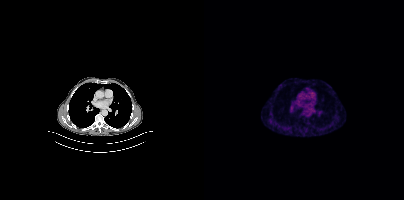
No tumor lesions annotated on this slice. Two-panel axial: CT | PSMA PET, 18F tracer. PET matrix 200×200, 4.1 mm in-plane voxel size.